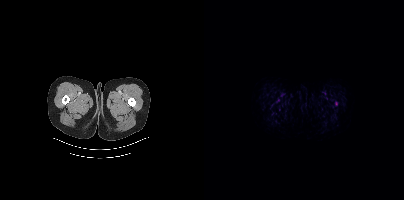
{"image_size":[404,200],"boxes_on":"pet_panel","coord_format":"x0,y0,x1,y1","lesion_bboxes":[],"small_foci_centers":[[336,103]],"modality":"PSMA PET/CT","view":"axial","tracer":"18F-PSMA"}